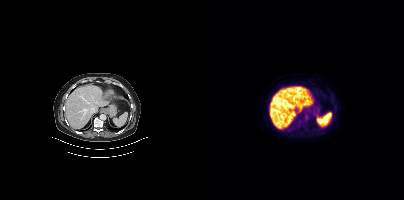
Two-panel axial: CT | PSMA PET, 18F tracer. Acquired on Siemens Biograph mCT Flow 20. Slice position z = -452 mm. PET matrix 200×200, 4.1 mm in-plane voxel size. No PSMA-avid tumor lesions on this slice.